- Left: CT. Right: PSMA PET, same axial level, 18F-PSMA tracer
- acquired on GE Discovery 690
- PET matrix 256×256, 2.7 mm in-plane voxel size
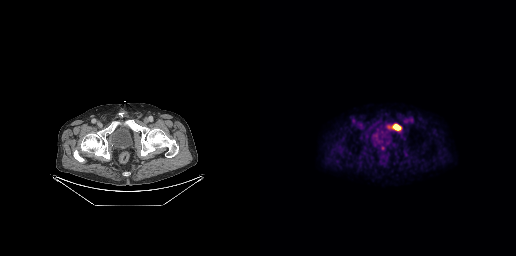
Findings: Coordinates are pixels of the whole 516×256 image, on the PET (right) panel. (showing 1 of 2 foci) PSMA-avid tumor lesion bounding box (x0, y0)-(x1, y1): (391, 124)-(401, 130).